- Paired axial CT (left) and PSMA PET (right), [18F]PSMA-1007 tracer
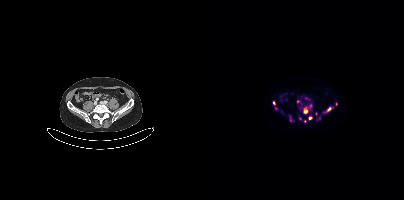
Findings: Coordinates are pixels of the whole 404×200 image, on the PET (right) panel. (showing 12 of 14 foci) PSMA-avid tumor lesion bounding boxes (x0,y0,x1,y1): [303,107,308,113]; [327,107,333,111]. Small PSMA-avid foci (2 to 4 PET voxels across) near (center x, center y): (274, 102); (319, 118); (300, 118); (336, 104); (310, 106); (310, 117); (290, 120); (306, 98); (298, 101); (304, 121).